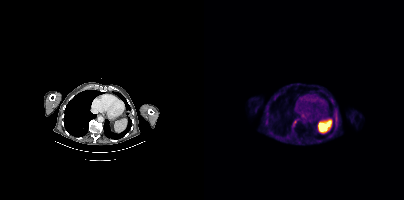
{"modality":"PSMA PET/CT","view":"axial","tracer":"[18F]PSMA-1007","image_size":[404,200],"boxes_on":"pet_panel","coord_format":"x0,y0,x1,y1","lesion_bboxes":[],"small_foci_centers":[[295,121]]}